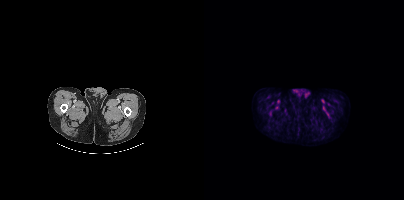
Findings: No PSMA-avid tumor lesions on this slice.
- Two-panel axial: CT | PSMA PET, 18F tracer
- acquired on Siemens Biograph mCT Flow 20
- PET matrix 200×200, 4.1 mm in-plane voxel size